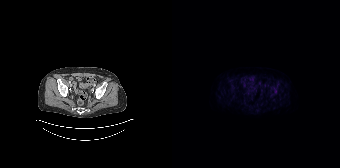
This slice has no annotated PSMA-avid lesion.